Two-panel axial: CT | PSMA PET, [18F]PSMA-1007 tracer. PET matrix 200×200, 4.1 mm in-plane voxel size.
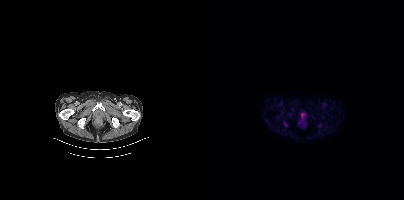
This slice has no annotated PSMA-avid lesion.